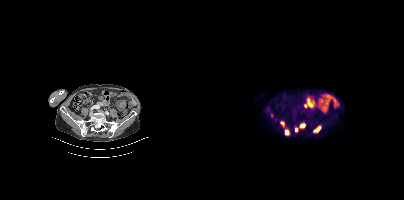
Coordinates are pixels of the whole 404×200 image, on the PET (right) panel. PSMA-avid tumor lesion bounding boxes (partial; 2 more foci not listed):
| # | x0 | y0 | x1 | y1 |
|---|---|---|---|---|
| 1 | 295 | 122 | 305 | 132 |
| 2 | 313 | 125 | 321 | 132 |
| 3 | 285 | 129 | 289 | 135 |
| 4 | 280 | 121 | 284 | 126 |
Small PSMA-avid focus (2 to 4 PET voxels across) near (center x, center y): (271, 115).
Left: CT. Right: PSMA PET, same axial level, [18F]PSMA-1007 tracer. Acquired on Siemens Biograph mCT Flow 20. PET matrix 200×200, 4.1 mm in-plane voxel size.